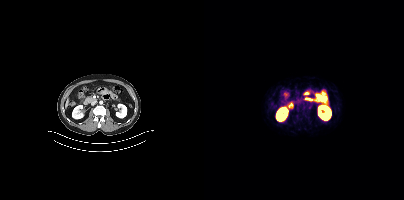
Paired axial CT (left) and PSMA PET (right), [68Ga]Ga-PSMA-11 tracer. Slice position z = -1256 mm. No PSMA-avid tumor lesions on this slice.